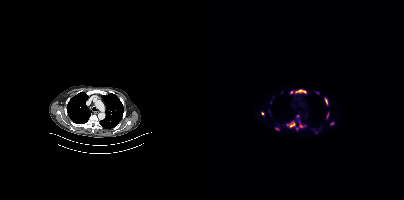
Coordinates are pixels of the whole 404×200 image, on the PET (right) panel. (showing 12 of 13 foci) PSMA-avid tumor lesion bounding boxes (x0, y0)-(x1, y1): (287, 121)-(295, 127) / (295, 89)-(306, 93) / (324, 97)-(328, 105) / (299, 122)-(305, 127) / (327, 113)-(328, 117). Small PSMA-avid foci (2 to 4 PET voxels across) near (center x, center y): (262, 113) / (331, 123) / (291, 92) / (298, 116) / (297, 128) / (317, 92) / (277, 128).